- Two-panel axial: CT | PSMA PET, 68Ga-PSMA tracer
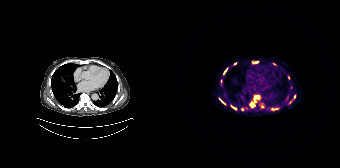
Findings: Coordinates are pixels of the whole 340×168 image, on the PET (right) panel. (showing 13 of 15 foci) PSMA-avid tumor lesion bounding boxes (x0,y0,x1,y1): [254,95,258,98] [271,108,277,110] [250,103,254,107] [219,98,225,104] [231,106,236,109]. Small PSMA-avid foci (2 to 4 PET voxels across) near (center x, center y): (221, 80) (294, 96) (255, 62) (274, 64) (225, 71) (262, 106) (235, 63) (290, 101).